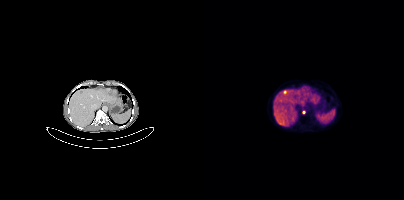
Coordinates are pixels of the whole 404×200 image, on the PET (right) panel. Small PSMA-avid focus (2 to 4 PET voxels across) near (center x, center y): (303, 112). Left: CT. Right: PSMA PET, same axial level, [68Ga]Ga-PSMA-11 tracer. Acquired on Siemens Biograph mCT Flow 20. Slice 224 of 409.